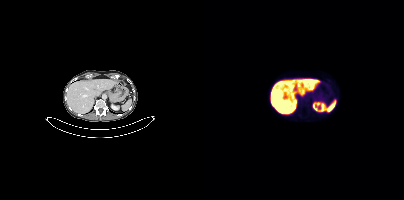
Findings: Negative for PSMA-avid disease on this slice.
- Paired axial CT (left) and PSMA PET (right), 18F tracer
- slice 223 of 427